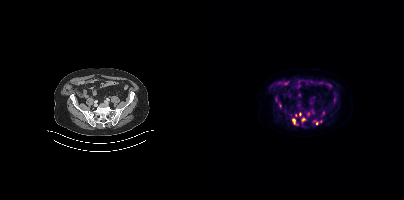
{"modality":"PSMA PET/CT","view":"axial","tracer":"18F","image_size":[404,200],"boxes_on":"pet_panel","coord_format":"x0,y0,x1,y1","partial":true,"lesion_bboxes":[[292,118,295,124],[314,120,318,124]],"small_foci_centers":[[303,119],[300,113],[280,105],[295,115],[313,112],[334,98],[320,121]]}